Two-panel axial: CT | PSMA PET, [68Ga]Ga-PSMA-11 tracer. PET matrix 256×256, 2.7 mm in-plane voxel size. De-identified by setting a box covering the face to black before release.
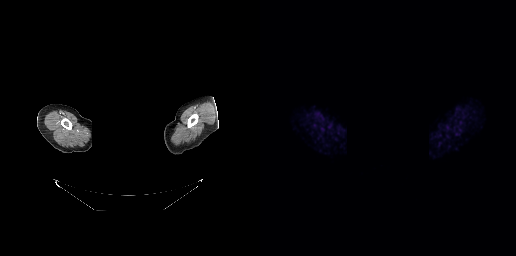
No tumor lesions annotated on this slice.